Left: CT. Right: PSMA PET, same axial level, 18F-PSMA tracer. Slice 53 of 464. PET matrix 200×200, 4.1 mm in-plane voxel size.
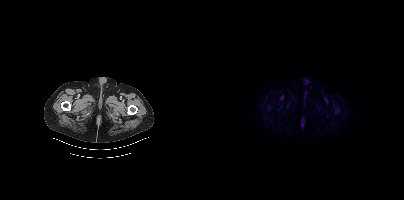
Coordinates are pixels of the whole 404×200 image, on the PET (right) panel. PSMA-avid tumor lesion bounding box (x0,y0,x1,y1): [335,107,339,112].